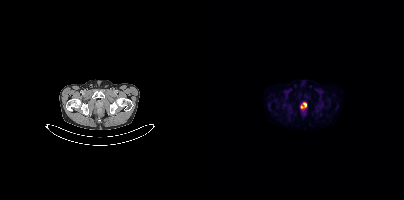
Paired axial CT (left) and PSMA PET (right), 18F tracer. Slice position z = -1662 mm. Coordinates are pixels of the whole 404×200 image, on the PET (right) panel. PSMA-avid tumor lesion bounding box (x0,y0,x1,y1): [300,102,306,108].